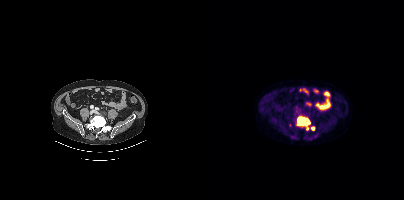
Coordinates are pixels of the whole 404×200 image, on the PET (right) panel. PSMA-avid tumor lesion bounding box (x0,y0,x1,y1): [297,116,310,130]. Small PSMA-avid focus (2 to 4 PET voxels across) near (center x, center y): (312, 128).